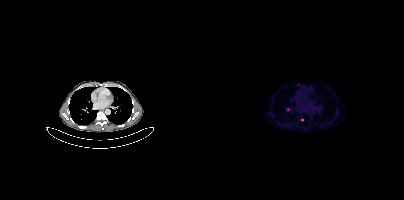
Coordinates are pixels of the whole 404×200 image, on the PET (right) panel. Small PSMA-avid foci (2 to 4 PET voxels across) near (center x, center y): (288, 109) / (298, 84) / (301, 120). Two-panel axial: CT | PSMA PET, [68Ga]Ga-PSMA-11 tracer. PET matrix 200×200, 4.1 mm in-plane voxel size.